Two-panel axial: CT | PSMA PET, 68Ga-PSMA tracer. PET matrix 256×256, 2.7 mm in-plane voxel size.
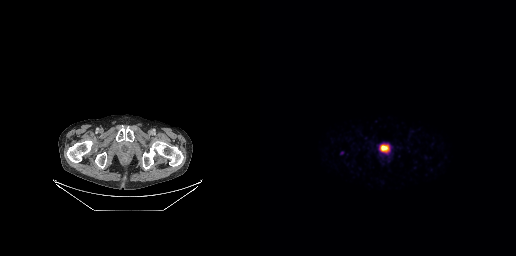
No tumor lesions annotated on this slice.